Technique: Left: CT. Right: PSMA PET, same axial level, [68Ga]Ga-PSMA-11 tracer. PET matrix 256×256, 2.7 mm in-plane voxel size.
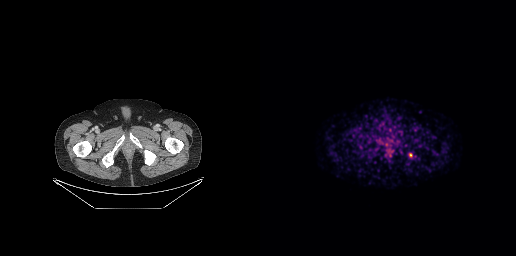
Findings: Coordinates are pixels of the whole 516×256 image, on the PET (right) panel. PSMA-avid tumor lesion bounding box (x0, y0)-(x1, y1): (409, 153)-(412, 157).